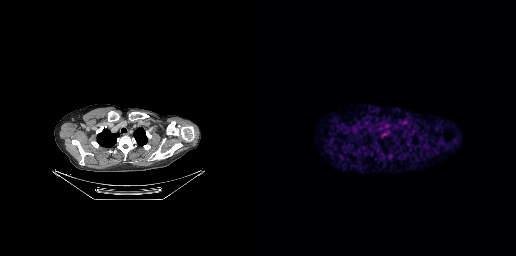
No PSMA-avid tumor lesions on this slice.